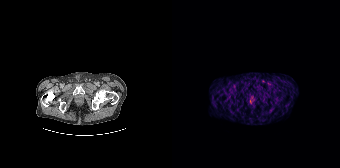
- Two-panel axial: CT | PSMA PET, 68Ga tracer
- acquired on Siemens Biograph 64-4R TruePoint
- slice 36 of 195
- PET matrix 168×168, 4.1 mm in-plane voxel size
Findings: Coordinates are pixels of the whole 340×168 image, on the PET (right) panel. PSMA-avid tumor lesion bounding box (x1, y1, x2, y2): x1=249 y1=99 x2=252 y2=103.